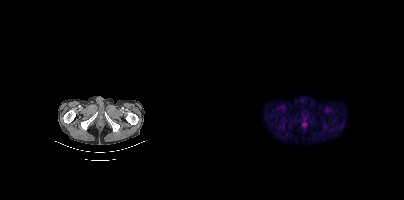
No tumor lesions annotated on this slice. Left: CT. Right: PSMA PET, same axial level, 18F tracer. Acquired on Siemens Biograph mCT Flow 20.